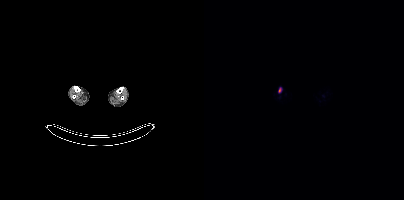
{"modality":"PSMA PET/CT","view":"axial","tracer":"[18F]PSMA-1007","image_size":[404,200],"boxes_on":"pet_panel","coord_format":"x0,y0,x1,y1","lesion_bboxes":[[278,87,281,92]]}